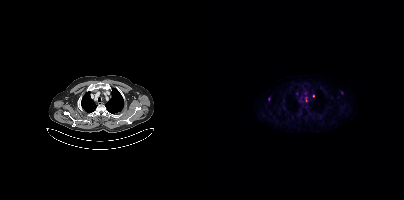
{"image_size":[404,200],"boxes_on":"pet_panel","coord_format":"x0,y0,x1,y1","lesion_bboxes":[],"small_foci_centers":[[342,92],[269,99],[313,96]],"modality":"PSMA PET/CT","view":"axial","tracer":"18F"}